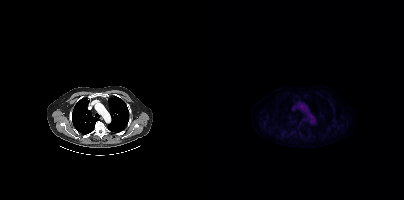
Technique: Paired axial CT (left) and PSMA PET (right), 18F-PSMA tracer. PET matrix 200×200, 4.1 mm in-plane voxel size.
Findings: No tumor lesions annotated on this slice.